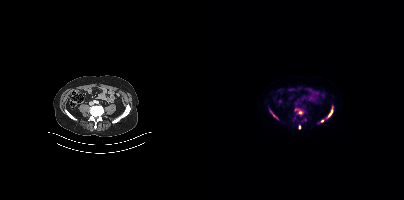
Coordinates are pixels of the whole 404×200 image, on the PET (right) panel. (showing 5 of 7 foci) PSMA-avid tumor lesion bounding box (x0,y0,x1,y1): [328,110,332,117]. Small PSMA-avid foci (2 to 4 PET voxels across) near (center x, center y): (300, 112), (299, 126), (322, 120), (273, 115).